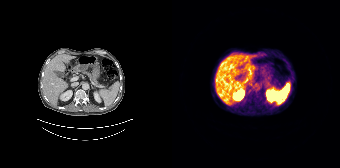
- Two-panel axial: CT | PSMA PET, 68Ga tracer
- PET matrix 168×168, 4.1 mm in-plane voxel size
Findings: No tumor lesions annotated on this slice.